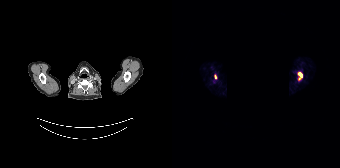
De-identified by setting a rectangular region to black.
Coordinates are pixels of the whole 340×168 image, on the PET (right) panel. PSMA-avid tumor lesion bounding box (x1, y1, x2, y2): x1=298 y1=73 x2=302 y2=77. Small PSMA-avid focus (2 to 4 PET voxels across) near (center x, center y): (215, 76).